- Paired axial CT (left) and PSMA PET (right), [18F]PSMA-1007 tracer
- slice position z = -965 mm
- a rectangle over the head was blacked out to remove identifiable facial features
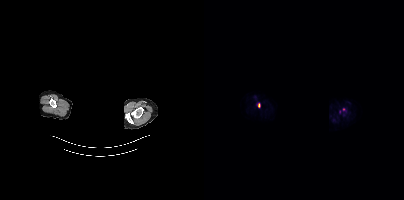
Findings: Coordinates are pixels of the whole 404×200 image, on the PET (right) panel. (showing 1 of 2 foci) PSMA-avid tumor lesion bounding box (x1, y1, x2, y2): x1=258 y1=103 x2=260 y2=107.